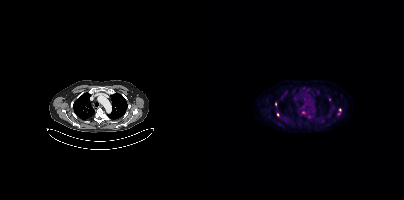
Coordinates are pixels of the whole 404×200 image, on the PET (right) panel. (showing 6 of 8 foci) Small PSMA-avid foci (2 to 4 PET voxels across) near (center x, center y): (303, 112) | (340, 110) | (277, 114) | (329, 99) | (275, 104) | (307, 89).